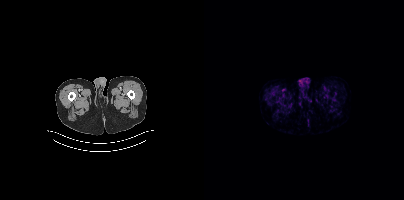
{"modality":"PSMA PET/CT","view":"axial","tracer":"18F","image_size":[404,200],"boxes_on":"pet_panel","coord_format":"x0,y0,x1,y1","psma_avid_lesions":false}